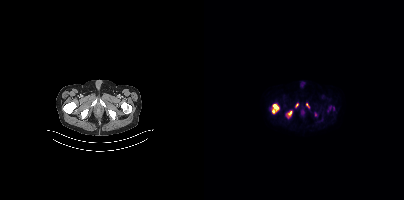
Two-panel axial: CT | PSMA PET, 18F-PSMA tracer. Acquired on Siemens Biograph mCT Flow 20. Slice position z = -776 mm. PET matrix 200×200, 4.1 mm in-plane voxel size. Coordinates are pixels of the whole 404×200 image, on the PET (right) panel. PSMA-avid tumor lesion bounding boxes (x0,y0,x1,y1): [272,104,279,113], [286,111,291,117]. Small PSMA-avid foci (2 to 4 PET voxels across) near (center x, center y): (307, 104), (297, 105), (315, 114).